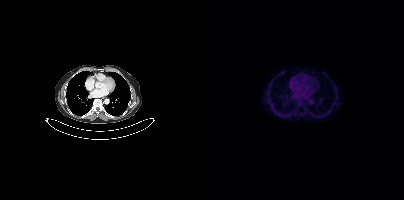
Technique: Paired axial CT (left) and PSMA PET (right), 18F-PSMA tracer. slice position z = -1090 mm. PET matrix 200×200, 4.1 mm in-plane voxel size.
Findings: No tumor lesions annotated on this slice.